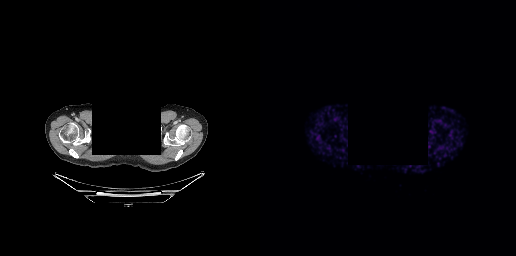
redaction: rectangular block over head set to black | modality: PSMA PET/CT | tracer: 68Ga | view: axial
No PSMA-avid tumor lesions on this slice.